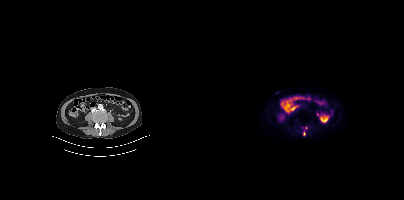
Findings: Only PSMA-avid lesion pieces thinner than 2 PET voxels on this slice (not listed).
Technique: Two-panel axial: CT | PSMA PET, 18F-PSMA tracer. slice 201 of 466.